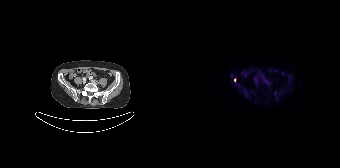
Coordinates are pixels of the whole 340×168 image, on the PET (right) panel. Small PSMA-avid foci (2 to 4 PET voxels across) near (center x, center y): (234, 80) | (274, 93).